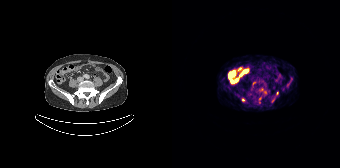
Coordinates are pixels of the whole 340×168 image, on the PET (right) panel. Small PSMA-avid focus (2 to 4 PET voxels across) near (center x, center y): (243, 99).